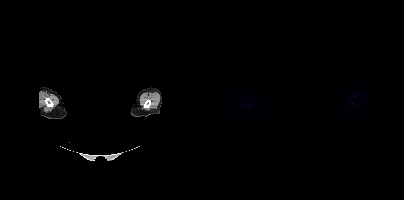
Face de-identified by blanking a block of the head.
No tumor lesions annotated on this slice.